Technique: Left: CT. Right: PSMA PET, same axial level, 68Ga tracer. acquired on Siemens Biograph 64-4R TruePoint.
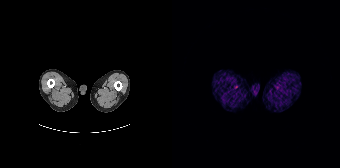
Findings: This slice has no annotated PSMA-avid lesion.